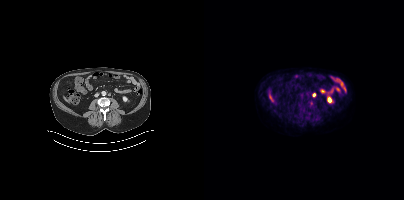
{"modality":"PSMA PET/CT","view":"axial","tracer":"[18F]PSMA-1007","image_size":[404,200],"boxes_on":"pet_panel","coord_format":"x0,y0,x1,y1","lesion_bboxes":[],"small_foci_centers":[[314,94]]}